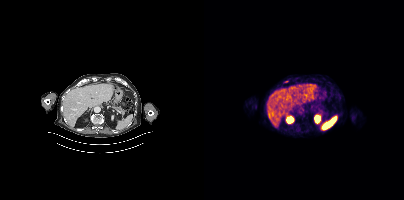
Coordinates are pixels of the whole 404×200 image, on the PET (right) panel. PSMA-avid tumor lesion bounding box (x1, y1, x2, y2): x1=284 y1=81 x2=288 y2=82.